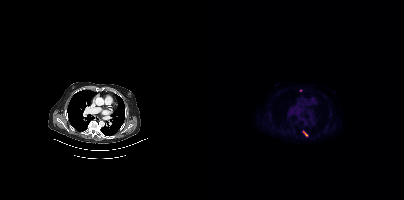
Paired axial CT (left) and PSMA PET (right), 18F-PSMA tracer. Acquired on Siemens Biograph mCT Flow 20. PET matrix 200×200, 4.1 mm in-plane voxel size.
Coordinates are pixels of the whole 404×200 image, on the PET (right) panel. PSMA-avid tumor lesion bounding boxes:
| # | x0 | y0 | x1 | y1 |
|---|---|---|---|---|
| 1 | 303 | 131 | 307 | 136 |
Small PSMA-avid focus (2 to 4 PET voxels across) near (center x, center y): (300, 90).